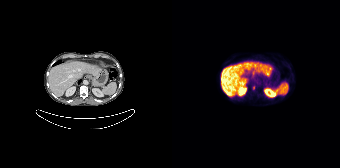
Coordinates are pixels of the whole 340×168 image, on the PET (right) panel. PSMA-avid tumor lesion bounding box (x1, y1, x2, y2): x1=252 y1=84 x2=255 y2=90.